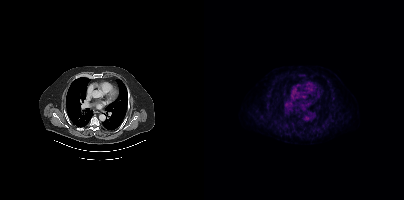
{"modality":"PSMA PET/CT","view":"axial","tracer":"18F","image_size":[404,200],"boxes_on":"pet_panel","coord_format":"x0,y0,x1,y1","psma_avid_lesions":false}